modality: PSMA PET/CT | tracer: 18F-PSMA | view: axial | PET matrix: 200×200 | deidentification: privacy mask over head
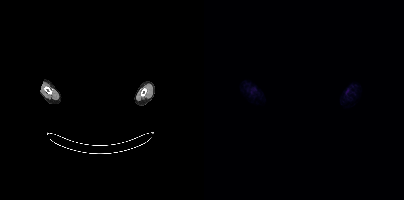
No PSMA-avid tumor lesions on this slice.